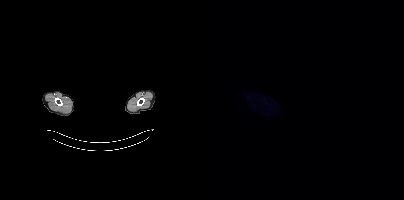
Negative for PSMA-avid disease on this slice.
de-identification: face masked with black rectangle | modality: PSMA PET/CT | tracer: [18F]PSMA-1007 | view: axial | PET matrix: 200×200